Technique: Two-panel axial: CT | PSMA PET, 68Ga-PSMA tracer. acquired on Siemens Biograph 64-4R TruePoint. slice position z = -474 mm.
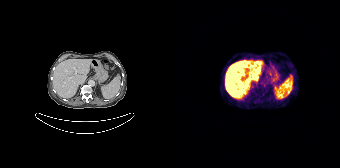
Findings: Negative for PSMA-avid disease on this slice.